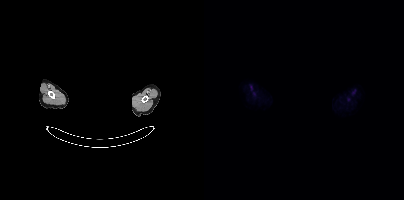
{"image_size":[404,200],"boxes_on":"pet_panel","coord_format":"x0,y0,x1,y1","psma_avid_lesions":false,"redaction":"head region blacked out before release","modality":"PSMA PET/CT","view":"axial","tracer":"18F-PSMA"}